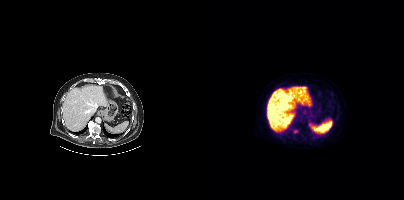
modality: PSMA PET/CT | tracer: 18F | view: axial | PET matrix: 200×200
Coordinates are pixels of the whole 404×200 image, on the PET (right) panel. Small PSMA-avid focus (2 to 4 PET voxels across) near (center x, center y): (295, 131).